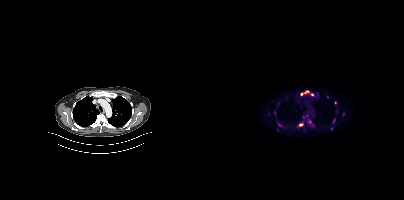
Coordinates are pixels of the whole 404×200 image, on the PET (right) panel. (showing 9 of 13 foci) PSMA-avid tumor lesion bounding boxes (x0, y0)-(x1, y1): (301, 90)-(309, 95) | (299, 123)-(303, 126) | (342, 112)-(344, 116). Small PSMA-avid foci (2 to 4 PET voxels across) near (center x, center y): (335, 102) | (312, 94) | (279, 125) | (309, 121) | (327, 96) | (333, 121).